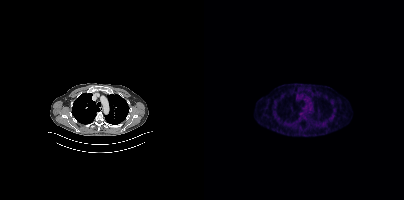
Findings: Negative for PSMA-avid disease on this slice.
Technique: Paired axial CT (left) and PSMA PET (right), [18F]PSMA-1007 tracer. acquired on Siemens Biograph mCT Flow 20. slice 321 of 429.